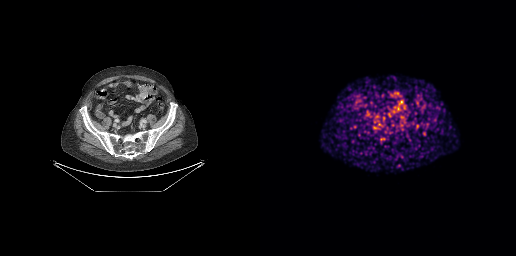
No tumor lesions annotated on this slice.